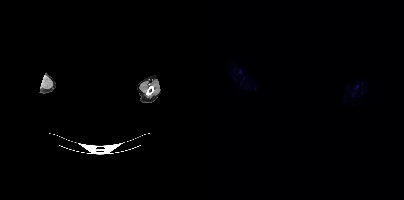
Negative for PSMA-avid disease on this slice. Two-panel axial: CT | PSMA PET, [18F]PSMA-1007 tracer. PET matrix 200×200, 4.1 mm in-plane voxel size. De-identified by setting a box covering the face to black before release.